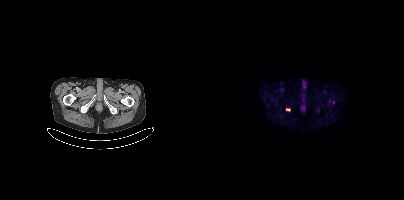
modality: PSMA PET/CT | tracer: [18F]PSMA-1007 | view: axial
Coordinates are pixels of the whole 404×200 image, on the PET (right) panel. PSMA-avid tumor lesion bounding box (x1, y1, x2, y2): x1=286 y1=109 x2=290 y2=110.